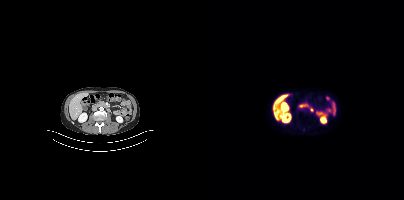
{"image_size":[404,200],"boxes_on":"pet_panel","coord_format":"x0,y0,x1,y1","psma_avid_lesions":false,"modality":"PSMA PET/CT","view":"axial","tracer":"18F-PSMA"}